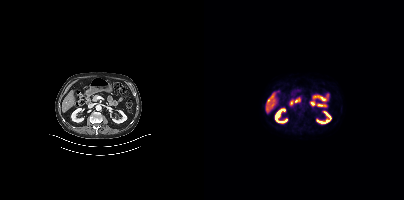
This slice has no annotated PSMA-avid lesion.